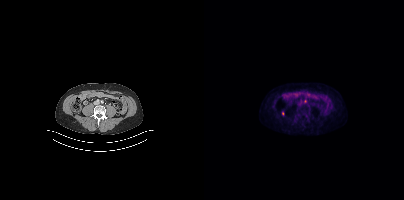
Coordinates are pixels of the whole 404×200 image, on the PET (right) panel. (showing 1 of 2 foci) Small PSMA-avid focus (2 to 4 PET voxels across) near (center x, center y): (282, 113).
modality: PSMA PET/CT | tracer: 18F-PSMA | view: axial